- Two-panel axial: CT | PSMA PET, [18F]PSMA-1007 tracer
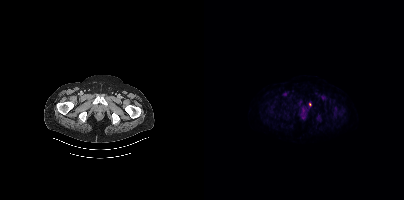
Findings: Coordinates are pixels of the whole 404×200 image, on the PET (right) panel. (showing 7 of 8 foci) PSMA-avid tumor lesion bounding boxes (x1, y1, x2, y2): x1=317 y1=116 x2=321 y2=120; x1=302 y1=108 x2=305 y2=112; x1=333 y1=112 x2=337 y2=116. Small PSMA-avid foci (2 to 4 PET voxels across) near (center x, center y): (273, 105); (300, 101); (310, 104); (287, 116).